- Two-panel axial: CT | PSMA PET, 68Ga-PSMA tracer
- PET matrix 200×200, 4.1 mm in-plane voxel size
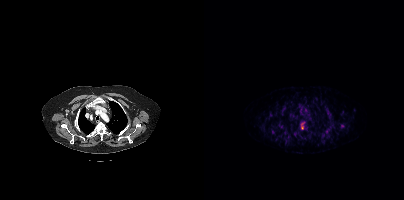
Findings: Coordinates are pixels of the whole 404×200 image, on the PET (right) panel. (showing 2 of 3 foci) PSMA-avid tumor lesion bounding box (x0,y0,x1,y1): [300,122,305,129]. Small PSMA-avid focus (2 to 4 PET voxels across) near (center x, center y): (342, 125).